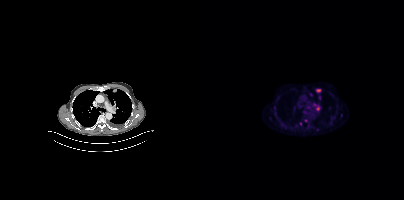
modality: PSMA PET/CT | tracer: [18F]PSMA-1007 | view: axial
Coordinates are pixels of the whole 404×200 image, on the PET (right) panel. (showing 6 of 9 foci) PSMA-avid tumor lesion bounding boxes (x0, y0)-(x1, y1): (312, 103)-(319, 110) / (316, 89)-(320, 92). Small PSMA-avid foci (2 to 4 PET voxels across) near (center x, center y): (319, 97) / (300, 123) / (341, 115) / (274, 107).